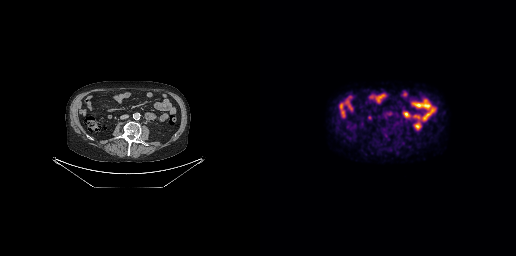
Left: CT. Right: PSMA PET, same axial level, [18F]PSMA-1007 tracer. Acquired on GE Discovery 690. PET matrix 256×256, 2.7 mm in-plane voxel size. No PSMA-avid tumor lesions on this slice.